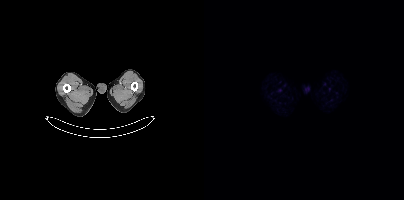
Negative for PSMA-avid disease on this slice.